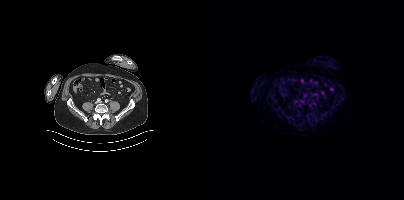
Left: CT. Right: PSMA PET, same axial level, [68Ga]Ga-PSMA-11 tracer. Acquired on Siemens Biograph mCT Flow 20. Negative for PSMA-avid disease on this slice.